Technique: Two-panel axial: CT | PSMA PET, [18F]PSMA-1007 tracer. acquired on Siemens Biograph mCT Flow 20.
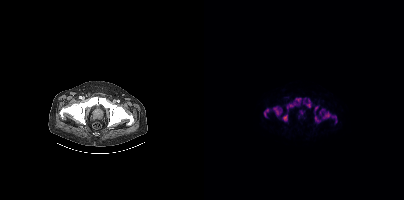
Findings: Coordinates are pixels of the whole 404×200 image, on the PET (right) panel. PSMA-avid tumor lesion bounding boxes (x0, y0)-(x1, y1): (319, 109)-(337, 122) | (287, 97)-(301, 108) | (273, 107)-(281, 115) | (303, 98)-(310, 106) | (264, 108)-(269, 117) | (315, 113)-(320, 122) | (282, 114)-(287, 121) | (315, 106)-(318, 111).